Paired axial CT (left) and PSMA PET (right), [18F]PSMA-1007 tracer. PET matrix 168×168, 4.1 mm in-plane voxel size.
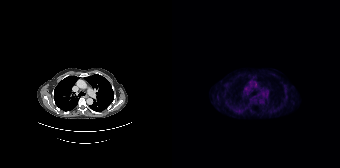
No PSMA-avid tumor lesions on this slice.